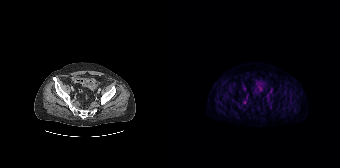
- Two-panel axial: CT | PSMA PET, [18F]PSMA-1007 tracer
- acquired on Siemens Biograph 64-4R TruePoint
- slice 58 of 195
- PET matrix 168×168, 4.1 mm in-plane voxel size
Findings: Negative for PSMA-avid disease on this slice.